Technique: Left: CT. Right: PSMA PET, same axial level, [18F]PSMA-1007 tracer. slice position z = -586 mm.
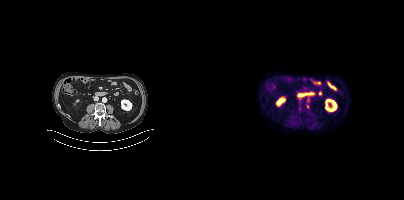
Findings: Coordinates are pixels of the whole 404×200 image, on the PET (right) panel. Small PSMA-avid focus (2 to 4 PET voxels across) near (center x, center y): (307, 106).